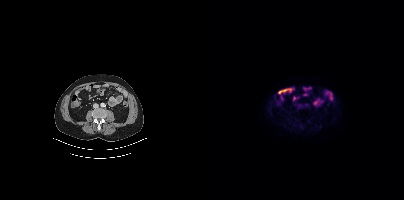
Two-panel axial: CT | PSMA PET, 18F-PSMA tracer. Slice 160 of 401. PET matrix 200×200, 4.1 mm in-plane voxel size. No tumor lesions annotated on this slice.